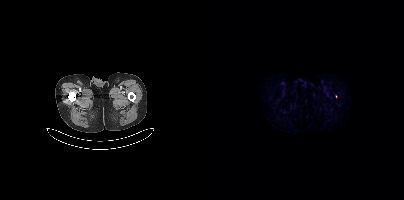
{"image_size":[404,200],"boxes_on":"pet_panel","coord_format":"x0,y0,x1,y1","partial":true,"lesion_bboxes":[],"modality":"PSMA PET/CT","view":"axial","tracer":"18F"}